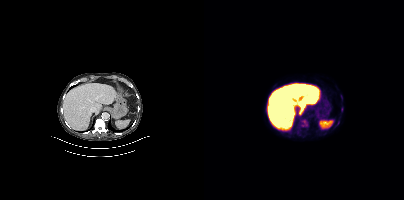
Findings: Coordinates are pixels of the whole 404×200 image, on the PET (right) panel. PSMA-avid tumor lesion bounding boxes (x1, y1, x2, y2): x1=301 y1=119 x2=307 y2=126 / x1=341 y1=107 x2=343 y2=111. Small PSMA-avid focus (2 to 4 PET voxels across) near (center x, center y): (341, 96).
Technique: Paired axial CT (left) and PSMA PET (right), 18F-PSMA tracer. PET matrix 200×200, 4.1 mm in-plane voxel size.